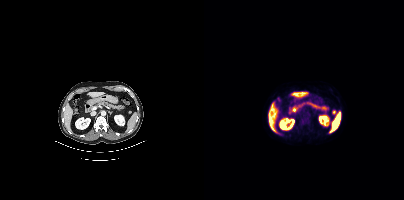
{"modality":"PSMA PET/CT","view":"axial","tracer":"18F","image_size":[404,200],"boxes_on":"pet_panel","coord_format":"x0,y0,x1,y1","lesion_bboxes":[],"small_foci_centers":[[333,111]]}